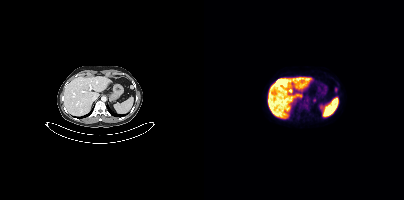
- Left: CT. Right: PSMA PET, same axial level, [18F]PSMA-1007 tracer
- slice position z = -1212 mm
- PET matrix 200×200, 4.1 mm in-plane voxel size
Findings: Only PSMA-avid lesion pieces thinner than 2 PET voxels on this slice (not listed).